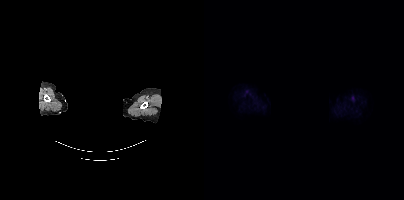
{"modality":"PSMA PET/CT","view":"axial","tracer":"[18F]PSMA-1007","image_size":[404,200],"boxes_on":"pet_panel","coord_format":"x0,y0,x1,y1","psma_avid_lesions":false,"deidentification":"rectangular block over head set to black"}